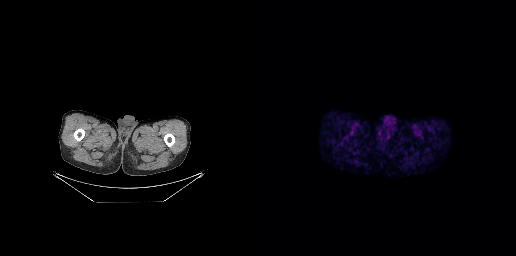
Findings: No tumor lesions annotated on this slice.
- Paired axial CT (left) and PSMA PET (right), [68Ga]Ga-PSMA-11 tracer